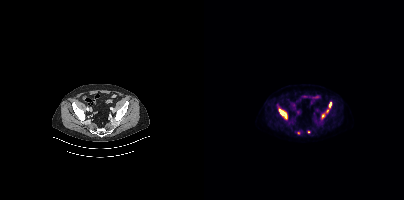
Findings: Coordinates are pixels of the whole 404×200 image, on the PET (right) panel. PSMA-avid tumor lesion bounding boxes (x1, y1, x2, y2): x1=279 y1=109 x2=287 y2=118; x1=326 y1=102 x2=331 y2=112; x1=322 y1=113 x2=324 y2=117. Small PSMA-avid foci (2 to 4 PET voxels across) near (center x, center y): (298, 133); (308, 131).
Technique: Two-panel axial: CT | PSMA PET, 18F-PSMA tracer. acquired on Siemens Biograph mCT Flow 20. PET matrix 200×200, 4.1 mm in-plane voxel size.